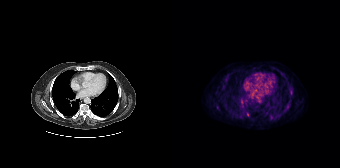
Coordinates are pixels of the whole 340×168 image, on the PET (right) panel. PSMA-avid tumor lesion bounding box (x0, y0)-(x1, y1): (246, 112)-(249, 116). Small PSMA-avid foci (2 to 4 PET voxels across) near (center x, center y): (291, 92); (217, 107).